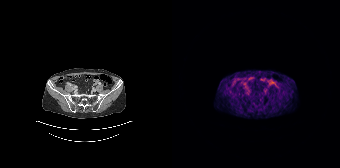
modality: PSMA PET/CT | tracer: 68Ga-PSMA | view: axial | PET matrix: 168×168
No PSMA-avid tumor lesions on this slice.